- Paired axial CT (left) and PSMA PET (right), [68Ga]Ga-PSMA-11 tracer
- acquired on Siemens Biograph mCT Flow 20
- facial anatomy redacted by setting a rectangular region of the head to black
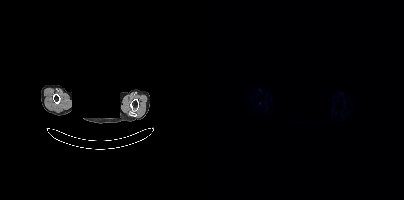
Findings: Only PSMA-avid lesion pieces thinner than 2 PET voxels on this slice (not listed).